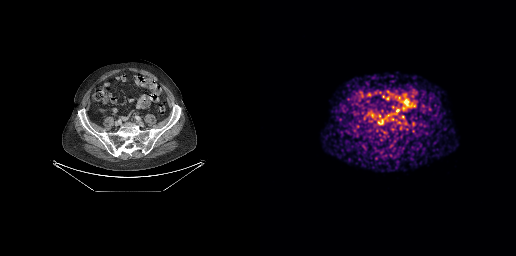
modality: PSMA PET/CT | tracer: 68Ga-PSMA | view: axial | PET matrix: 256×256
No tumor lesions annotated on this slice.